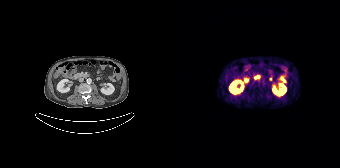
Technique: Two-panel axial: CT | PSMA PET, [68Ga]Ga-PSMA-11 tracer. acquired on Siemens Biograph 64-4R TruePoint. slice position z = -574 mm. PET matrix 168×168, 4.1 mm in-plane voxel size.
Findings: This slice has no annotated PSMA-avid lesion.